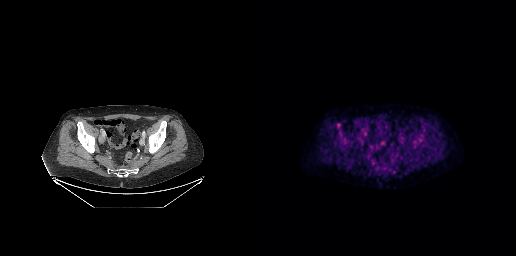
modality: PSMA PET/CT | tracer: 18F-PSMA | view: axial
This slice has no annotated PSMA-avid lesion.